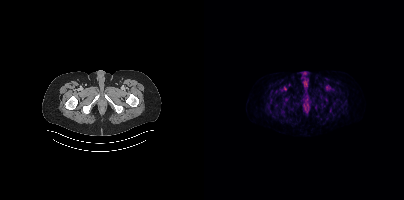
No tumor lesions annotated on this slice.
modality: PSMA PET/CT | tracer: 18F | view: axial | PET matrix: 200×200